Paired axial CT (left) and PSMA PET (right), 18F tracer. Acquired on Siemens Biograph mCT Flow 20. PET matrix 200×200, 4.1 mm in-plane voxel size.
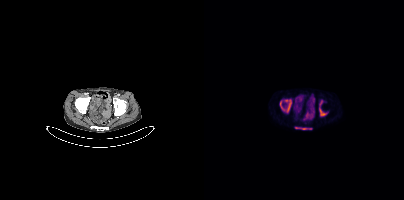
Coordinates are pixels of the whole 404×200 image, on the PET (right) panel. PSMA-avid tumor lesion bounding boxes (x0,y0,x1,y1): [280,99,291,112] [319,100,326,116] [295,127,311,129].